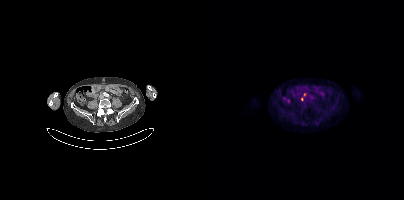
modality: PSMA PET/CT | tracer: 18F-PSMA | view: axial | PET matrix: 200×200
Coordinates are pixels of the whole 404×200 image, on the PET (right) panel. Small PSMA-avid foci (2 to 4 PET voxels across) near (center x, center y): (305, 94) / (302, 98).